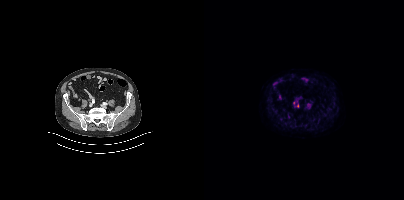
{"modality":"PSMA PET/CT","view":"axial","tracer":"18F-PSMA","image_size":[404,200],"boxes_on":"pet_panel","coord_format":"x0,y0,x1,y1","partial":true,"lesion_bboxes":[[288,114,289,118]],"small_foci_centers":[[297,105]]}